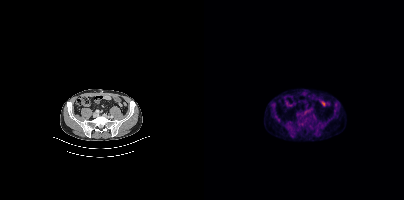
No tumor lesions annotated on this slice.